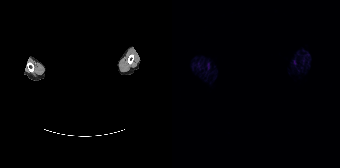
Privacy masking over the head, with the pixels inside a rectangle set to black.
No PSMA-avid tumor lesions on this slice.